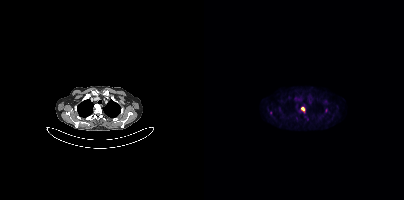
Two-panel axial: CT | PSMA PET, 18F tracer. Acquired on Siemens Biograph mCT Flow 20. PET matrix 200×200, 4.1 mm in-plane voxel size. Coordinates are pixels of the whole 404×200 image, on the PET (right) panel. Small PSMA-avid foci (2 to 4 PET voxels across) near (center x, center y): (302, 108) / (270, 112).